- Two-panel axial: CT | PSMA PET, 18F tracer
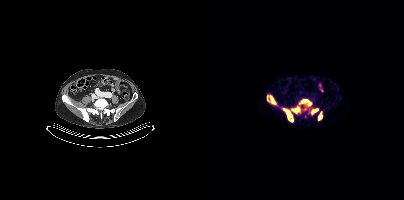
Findings: Coordinates are pixels of the whole 404×200 image, on the PET (right) panel. PSMA-avid tumor lesion bounding boxes (x0, y0)-(x1, y1): (282, 108)-(293, 121); (301, 99)-(311, 105); (291, 107)-(299, 112); (310, 108)-(318, 114); (270, 96)-(275, 104); (318, 112)-(322, 119); (267, 96)-(268, 100). Small PSMA-avid focus (2 to 4 PET voxels across) near (center x, center y): (304, 108).